Two-panel axial: CT | PSMA PET, 18F-PSMA tracer. Acquired on Siemens Biograph mCT Flow 20. PET matrix 200×200, 4.1 mm in-plane voxel size.
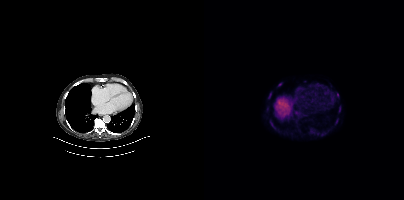
Coordinates are pixels of the whole 404×200 image, on the PET (right) panel. PSMA-avid tumor lesion bounding boxes (x1, y1, x2, y2): x1=270 y1=122 x2=275 y2=129 / x1=268 y1=93 x2=271 y2=98 / x1=339 y1=106 x2=340 y2=111 / x1=337 y1=93 x2=338 y2=97 / x1=336 y1=119 x2=337 y2=123. Small PSMA-avid focus (2 to 4 PET voxels across) near (center x, center y): (279, 84).